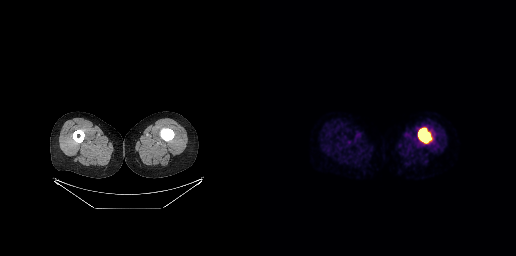
{"modality":"PSMA PET/CT","view":"axial","tracer":"18F-PSMA","image_size":[516,256],"boxes_on":"pet_panel","coord_format":"x0,y0,x1,y1","lesion_bboxes":[[418,128,431,142]]}